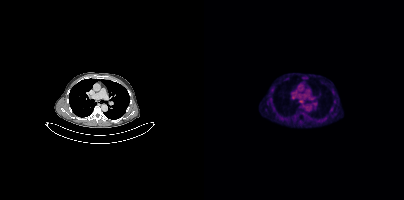
Findings: Coordinates are pixels of the whole 404×200 image, on the PET (right) panel. Small PSMA-avid focus (2 to 4 PET voxels across) near (center x, center y): (301, 100).
- Two-panel axial: CT | PSMA PET, [18F]PSMA-1007 tracer
- acquired on Siemens Biograph mCT Flow 20